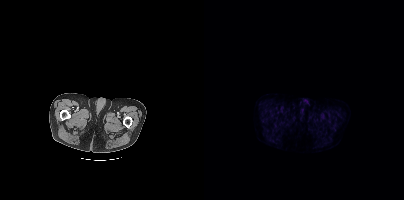
Findings: This slice has no annotated PSMA-avid lesion.
Technique: Left: CT. Right: PSMA PET, same axial level, 18F tracer. acquired on Siemens Biograph mCT Flow 20. PET matrix 200×200, 4.1 mm in-plane voxel size.